- Left: CT. Right: PSMA PET, same axial level, 18F-PSMA tracer
- slice position z = -1506 mm
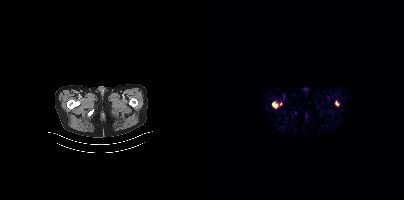
Findings: Coordinates are pixels of the whole 404×200 image, on the PET (right) panel. PSMA-avid tumor lesion bounding boxes (x1, y1, x2, y2): x1=272 y1=102 x2=277 y2=107; x1=335 y1=101 x2=338 y2=105. Small PSMA-avid focus (2 to 4 PET voxels across) near (center x, center y): (280, 104).